modality: PSMA PET/CT | tracer: 18F-PSMA | view: axial | PET matrix: 200×200
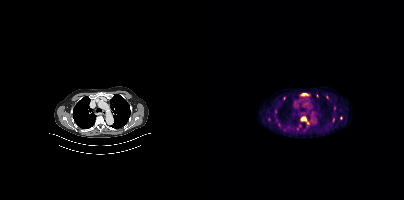
Coordinates are pixels of the whole 404×200 image, on the PET (right) panel. (showing 5 of 9 foci) PSMA-avid tumor lesion bounding boxes (x0, y0)-(x1, y1): (301, 117)-(306, 121) / (301, 93)-(308, 95) / (332, 118)-(334, 122). Small PSMA-avid foci (2 to 4 PET voxels across) near (center x, center y): (340, 118) / (317, 95).